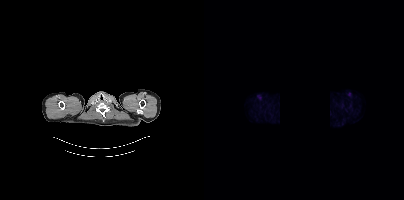
Technique: Paired axial CT (left) and PSMA PET (right), 18F tracer. slice position z = -302 mm. PET matrix 200×200, 4.1 mm in-plane voxel size.
Note: Some pixels were blanked for anonymization.
Findings: This slice has no annotated PSMA-avid lesion.